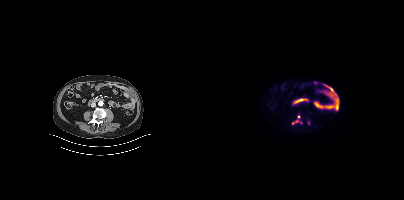
- Paired axial CT (left) and PSMA PET (right), 18F tracer
- slice position z = -738 mm
Findings: Coordinates are pixels of the whole 404×200 image, on the PET (right) panel. (showing 4 of 5 foci) Small PSMA-avid foci (2 to 4 PET voxels across) near (center x, center y): (293, 123); (298, 116); (300, 122); (296, 121).